- Paired axial CT (left) and PSMA PET (right), [18F]PSMA-1007 tracer
- acquired on Siemens Biograph mCT Flow 20
- slice 58 of 395
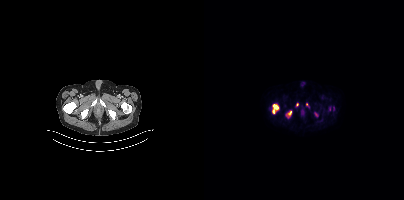
Findings: Coordinates are pixels of the whole 404×200 image, on the PET (right) panel. (showing 4 of 6 foci) PSMA-avid tumor lesion bounding boxes (x1, y1, x2, y2): x1=272 y1=104 x2=278 y2=113; x1=286 y1=111 x2=291 y2=117. Small PSMA-avid foci (2 to 4 PET voxels across) near (center x, center y): (316, 114); (297, 104).